Technique: Two-panel axial: CT | PSMA PET, 68Ga tracer. PET matrix 168×168, 4.1 mm in-plane voxel size.
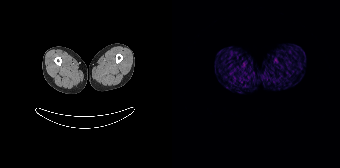
Findings: This slice has no annotated PSMA-avid lesion.